Paired axial CT (left) and PSMA PET (right), [18F]PSMA-1007 tracer.
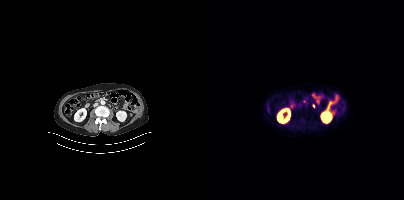
Coordinates are pixels of the whole 404×200 image, on the PET (right) panel. Small PSMA-avid foci (2 to 4 PET voxels across) near (center x, center y): (304, 101), (313, 105).